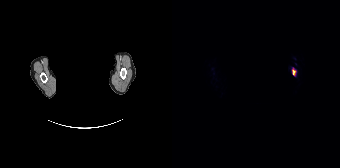
- the face region was removed for patient privacy by blanking a rectangle over the head
- Left: CT. Right: PSMA PET, same axial level, 18F-PSMA tracer
- slice 144 of 165
Findings: Coordinates are pixels of the whole 340×168 image, on the PET (right) panel. PSMA-avid tumor lesion bounding box (x0,y0,x1,y1): [292,68,296,75].